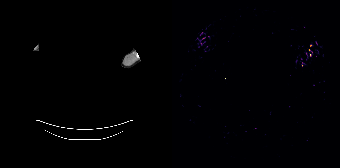
No PSMA-avid tumor lesions on this slice.
de-identification: rectangular block over head set to black | modality: PSMA PET/CT | tracer: 68Ga | view: axial